modality: PSMA PET/CT | tracer: 18F-PSMA | view: axial | PET matrix: 200×200
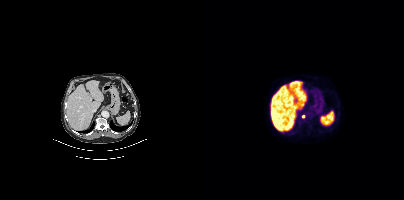
Coordinates are pixels of the whole 404×200 image, on the PET (right) panel. Small PSMA-avid focus (2 to 4 PET voxels across) near (center x, center y): (303, 116).